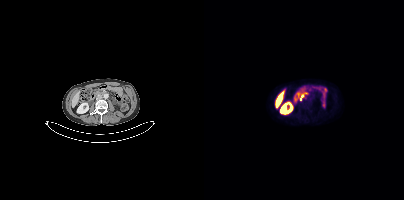
Two-panel axial: CT | PSMA PET, 18F tracer. PET matrix 200×200, 4.1 mm in-plane voxel size. Coordinates are pixels of the whole 404×200 image, on the PET (right) panel. PSMA-avid tumor lesion bounding box (x1, y1, x2, y2): x1=300 y1=95 x2=303 y2=100.